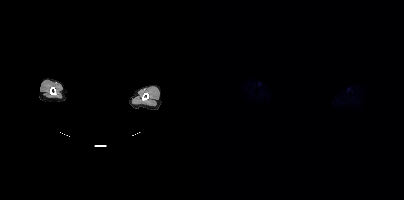
{"modality":"PSMA PET/CT","view":"axial","tracer":"18F-PSMA","image_size":[404,200],"boxes_on":"pet_panel","coord_format":"x0,y0,x1,y1","redaction":"privacy mask over head","psma_avid_lesions":false}